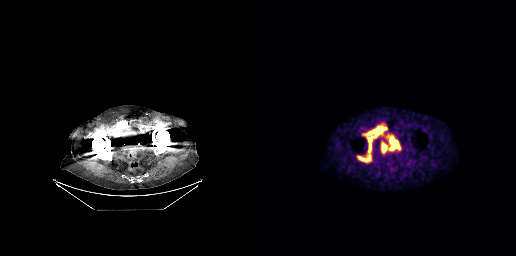
Coordinates are pixels of the whole 516×256 image, on the PET (right) panel. PSMA-avid tumor lesion bounding boxes (x0,y0,x1,y1): [365,126,386,152] [358,155,370,161].